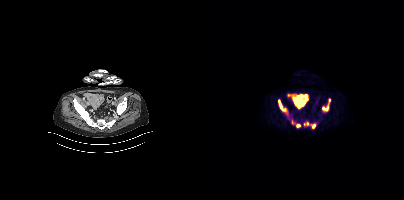
Coordinates are pixels of the whole 404×200 image, on the PET (right) panel. PSMA-avid tumor lesion bounding boxes (x0,y0,x1,y1): [278,100,287,112], [322,106,328,111], [311,124,315,128], [328,98,330,102]. Small PSMA-avid foci (2 to 4 PET voxels across) near (center x, center y): (305, 124), (298, 125), (292, 122).